modality: PSMA PET/CT | tracer: 18F-PSMA | view: axial
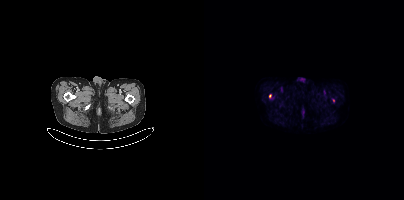
Coordinates are pixels of the whole 404×200 image, on the PET (right) panel. Small PSMA-avid foci (2 to 4 PET voxels across) near (center x, center y): (270, 95) | (333, 100).